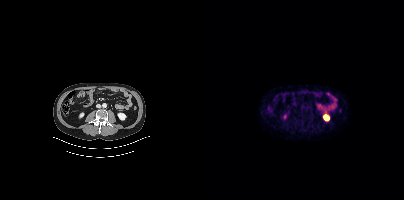
Negative for PSMA-avid disease on this slice.
modality: PSMA PET/CT | tracer: 68Ga-PSMA | view: axial | PET matrix: 200×200